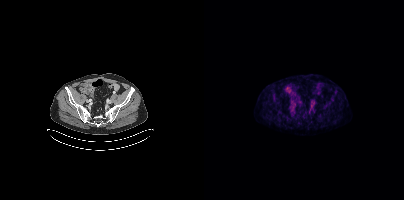
{"modality":"PSMA PET/CT","view":"axial","tracer":"[18F]PSMA-1007","image_size":[404,200],"boxes_on":"pet_panel","coord_format":"x0,y0,x1,y1","psma_avid_lesions":false}